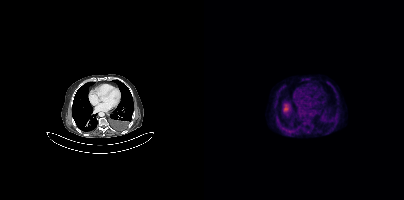
No PSMA-avid tumor lesions on this slice. Paired axial CT (left) and PSMA PET (right), [18F]PSMA-1007 tracer.